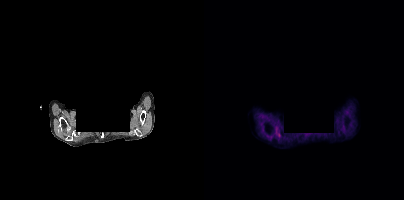
De-identified by setting a box covering the face to black before release. Paired axial CT (left) and PSMA PET (right), [18F]PSMA-1007 tracer. Slice 339 of 389. Coordinates are pixels of the whole 404×200 image, on the PET (right) panel. Small PSMA-avid focus (2 to 4 PET voxels across) near (center x, center y): (279, 134).